Left: CT. Right: PSMA PET, same axial level, 68Ga tracer. Acquired on Siemens Biograph mCT Flow 20. Slice position z = 571 mm.
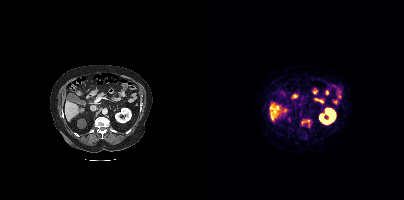
Coordinates are pixels of the whole 404×200 image, on the PET (right) panel. PSMA-avid tumor lesion bounding boxes:
| # | x0 | y0 | x1 | y1 |
|---|---|---|---|---|
| 1 | 301 | 120 | 310 | 127 |